modality: PSMA PET/CT | tracer: [18F]PSMA-1007 | view: axial | PET matrix: 200×200
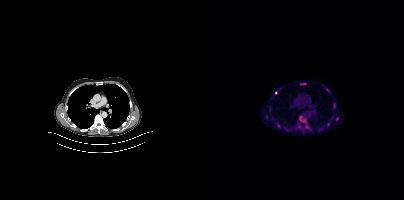
Coordinates are pixels of the whole 404×200 image, on the PET (right) panel. (showing 5 of 6 foci) PSMA-avid tumor lesion bounding boxes (x1, y1, x2, y2): x1=300 y1=82 x2=306 y2=85; x1=333 y1=103 x2=335 y2=108; x1=327 y1=122 x2=330 y2=126. Small PSMA-avid foci (2 to 4 PET voxels across) near (center x, center y): (275, 92); (337, 118).